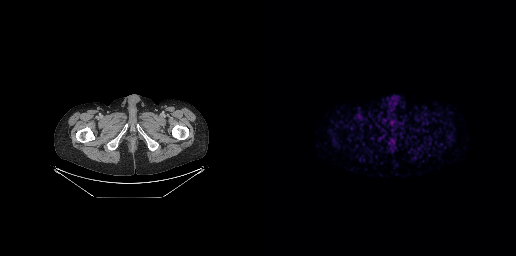
No PSMA-avid tumor lesions on this slice.